modality: PSMA PET/CT | tracer: [18F]PSMA-1007 | view: axial
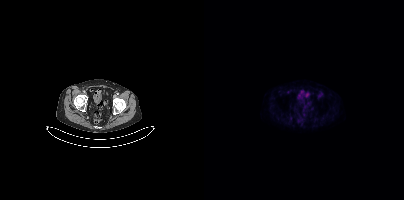
No PSMA-avid tumor lesions on this slice.